Technique: Left: CT. Right: PSMA PET, same axial level, [18F]PSMA-1007 tracer. slice position z = -1 mm. PET matrix 256×256, 2.7 mm in-plane voxel size.
Note: De-identified by setting a box covering the face to black before release.
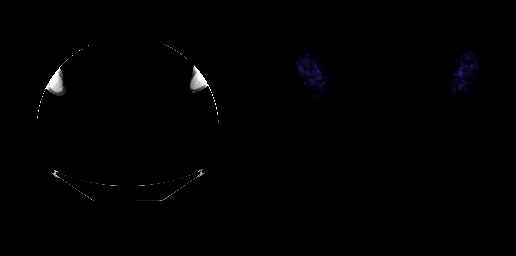
Findings: No PSMA-avid tumor lesions on this slice.